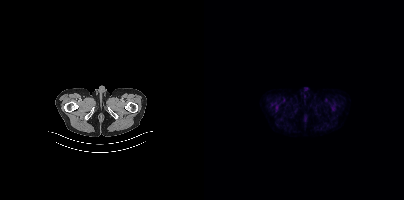
{"image_size":[404,200],"boxes_on":"pet_panel","coord_format":"x0,y0,x1,y1","psma_avid_lesions":false,"modality":"PSMA PET/CT","view":"axial","tracer":"[18F]PSMA-1007"}